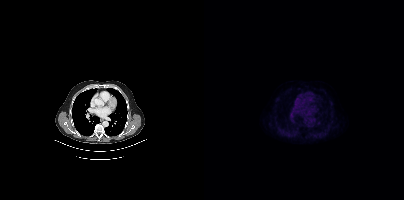
{"image_size":[404,200],"boxes_on":"pet_panel","coord_format":"x0,y0,x1,y1","psma_avid_lesions":false,"modality":"PSMA PET/CT","view":"axial","tracer":"18F"}